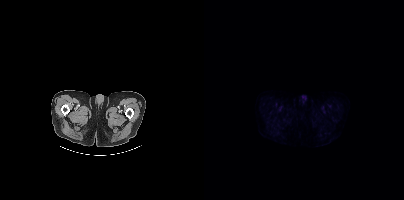
Technique: Paired axial CT (left) and PSMA PET (right), [18F]PSMA-1007 tracer. PET matrix 200×200, 4.1 mm in-plane voxel size.
Findings: No tumor lesions annotated on this slice.